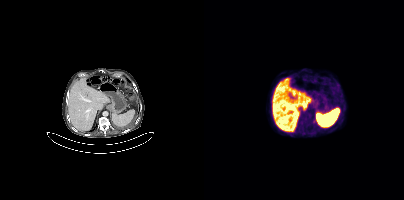
Left: CT. Right: PSMA PET, same axial level, 18F tracer. PET matrix 200×200, 4.1 mm in-plane voxel size. No PSMA-avid tumor lesions on this slice.